An anonymization step blacked out a rectangle over the head in this scan. Two-panel axial: CT | PSMA PET, [18F]PSMA-1007 tracer.
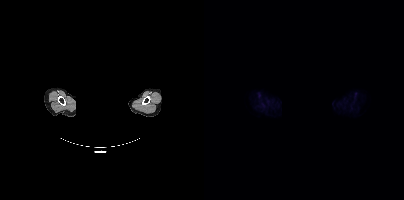
No PSMA-avid tumor lesions on this slice.